Paired axial CT (left) and PSMA PET (right), 68Ga-PSMA tracer. Acquired on Siemens Biograph 64-4R TruePoint.
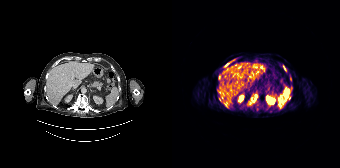
Coordinates are pixels of the whole 340×168 image, on the PET (right) panel. PSMA-avid tumor lesion bounding boxes:
| # | x0 | y0 | x1 | y1 |
|---|---|---|---|---|
| 1 | 250 | 94 | 256 | 102 |
| 2 | 283 | 66 | 285 | 70 |
Small PSMA-avid foci (2 to 4 PET voxels across) near (center x, center y): (226, 64); (219, 76); (218, 91); (220, 99); (290, 89).